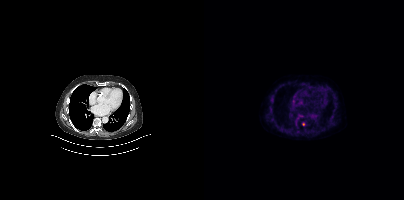
- Paired axial CT (left) and PSMA PET (right), 18F-PSMA tracer
- acquired on Siemens Biograph mCT Flow 20
- PET matrix 200×200, 4.1 mm in-plane voxel size
Findings: Coordinates are pixels of the whole 404×200 image, on the PET (right) panel. Small PSMA-avid focus (2 to 4 PET voxels across) near (center x, center y): (303, 124).